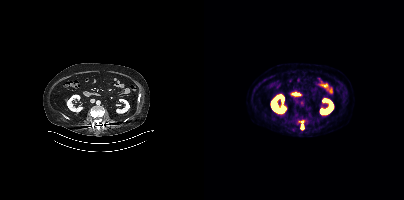
Coordinates are pixels of the whole 404×200 image, on the PET (right) panel. PSMA-avid tumor lesion bounding box (x0,y0,x1,y1): [299,120,304,128].